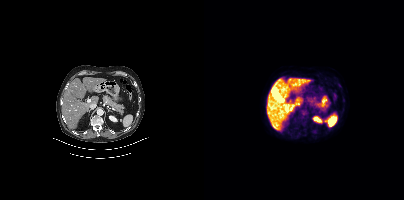
Negative for PSMA-avid disease on this slice.